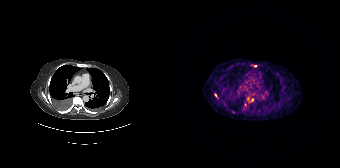
Coordinates are pixels of the whole 340×168 image, on the PET (right) panel. (showing 3 of 4 foci) PSMA-avid tumor lesion bounding box (x0,y0,x1,y1): [252,64,256,66]. Small PSMA-avid foci (2 to 4 PET voxels across) near (center x, center y): (215, 95), (233, 111).